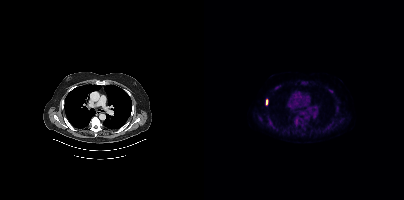
{"modality":"PSMA PET/CT","view":"axial","tracer":"18F-PSMA","image_size":[404,200],"boxes_on":"pet_panel","coord_format":"x0,y0,x1,y1","partial":true,"lesion_bboxes":[[294,117,302,127],[267,117,275,128],[302,81,306,85],[321,129,325,132],[275,85,279,89],[336,108,339,113],[266,99,267,103]],"small_foci_centers":[[260,119],[303,126],[330,91],[341,120]]}